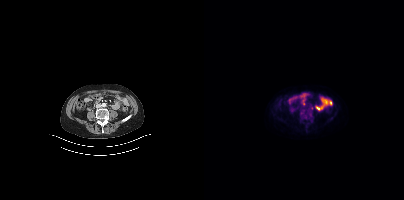
Left: CT. Right: PSMA PET, same axial level, 18F tracer. Coordinates are pixels of the whole 404×200 image, on the PET (right) panel. (showing 1 of 2 foci) Small PSMA-avid focus (2 to 4 PET voxels across) near (center x, center y): (304, 104).